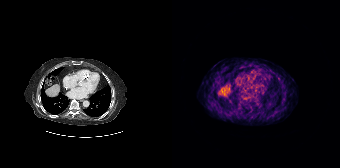
Left: CT. Right: PSMA PET, same axial level, [68Ga]Ga-PSMA-11 tracer. Acquired on Siemens Biograph 64-4R TruePoint. PET matrix 168×168, 4.1 mm in-plane voxel size. This slice has no annotated PSMA-avid lesion.